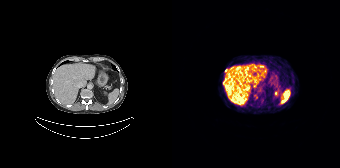
Findings: Coordinates are pixels of the whole 340×168 image, on the PET (right) panel. PSMA-avid tumor lesion bounding box (x0,y0,x1,y1): [223,80,224,84]. Small PSMA-avid focus (2 to 4 PET voxels across) near (center x, center y): (226, 70).
Technique: Left: CT. Right: PSMA PET, same axial level, 68Ga tracer. slice position z = -1280 mm. PET matrix 168×168, 4.1 mm in-plane voxel size.